Two-panel axial: CT | PSMA PET, 68Ga-PSMA tracer. Acquired on Siemens Biograph 64-4R TruePoint. Face de-identified by blanking a block of the head.
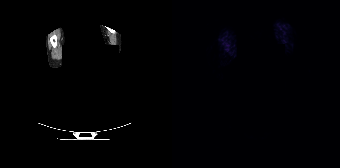
No tumor lesions annotated on this slice.